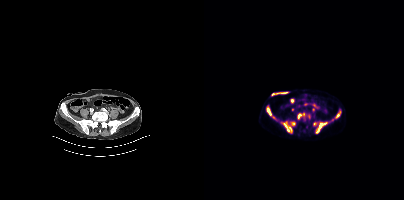
Coordinates are pixels of the whole 404×200 image, on the PET (right) panel. PSMA-avid tumor lesion bounding boxes (partial; 2 more foci not listed):
| # | x0 | y0 | x1 | y1 |
|---|---|---|---|---|
| 1 | 281 | 121 | 295 | 133 |
| 2 | 316 | 122 | 327 | 133 |
| 3 | 266 | 106 | 274 | 118 |
| 4 | 297 | 113 | 304 | 119 |
| 5 | 335 | 111 | 340 | 118 |
Small PSMA-avid focus (2 to 4 PET voxels across) near (center x, center y): (314, 123).
Left: CT. Right: PSMA PET, same axial level, 18F-PSMA tracer. Acquired on Siemens Biograph mCT Flow 20.